- Two-panel axial: CT | PSMA PET, 68Ga tracer
- slice 143 of 195
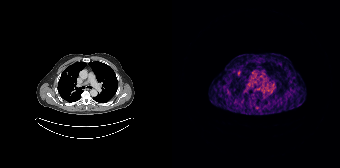
Findings: Coordinates are pixels of the whole 340×168 image, on the PET (right) panel. Small PSMA-avid focus (2 to 4 PET voxels across) near (center x, center y): (238, 72).